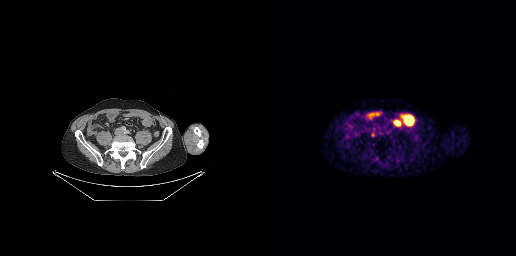
Paired axial CT (left) and PSMA PET (right), 68Ga tracer. Acquired on GE Discovery 690. Slice position z = -664 mm. Coordinates are pixels of the whole 516×256 image, on the PET (right) panel. Small PSMA-avid focus (2 to 4 PET voxels across) near (center x, center y): (372, 135).